Technique: Left: CT. Right: PSMA PET, same axial level, [18F]PSMA-1007 tracer. acquired on GE Discovery 690. PET matrix 256×256, 2.7 mm in-plane voxel size.
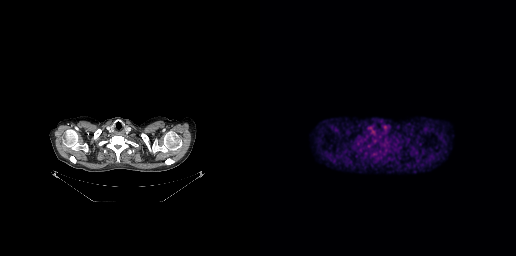
Findings: No PSMA-avid tumor lesions on this slice.